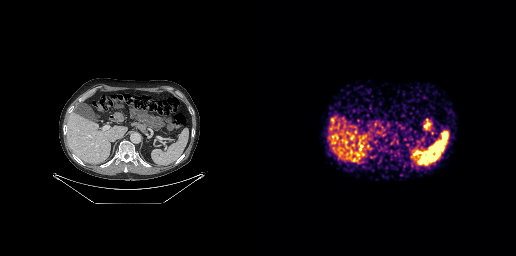
Coordinates are pixels of the whole 516×256 image, on the PET (right) panel. PSMA-avid tumor lesion bounding box (x0,y0,x1,y1): [417,151,423,157].